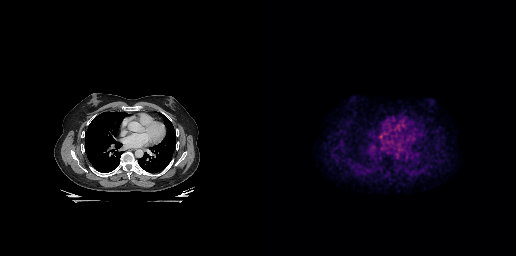
Negative for PSMA-avid disease on this slice.